Two-panel axial: CT | PSMA PET, [18F]PSMA-1007 tracer. Acquired on Siemens Biograph mCT Flow 20. Slice position z = 54 mm. PET matrix 200×200, 4.1 mm in-plane voxel size.
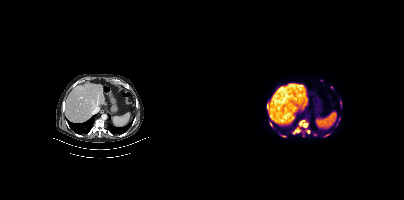
Coordinates are pixels of the whole 404×200 image, on the PET (right) panel. (showing 6 of 10 foci) PSMA-avid tumor lesion bounding boxes (x0, y0)-(x1, y1): (303, 123)-(307, 127); (299, 120)-(304, 125); (295, 130)-(299, 132); (270, 122)-(272, 126). Small PSMA-avid foci (2 to 4 PET voxels across) near (center x, center y): (267, 104); (308, 131).